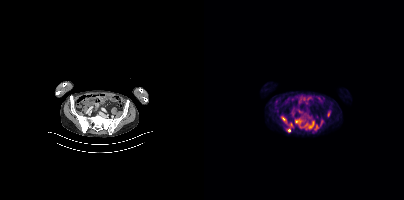
Coordinates are pixels of the whole 404×200 image, on the PET (right) panel. (showing 4 of 5 foci) PSMA-avid tumor lesion bounding boxes (x0, y0)-(x1, y1): (295, 118)-(314, 129); (287, 126)-(291, 131); (314, 125)-(316, 129). Small PSMA-avid focus (2 to 4 PET voxels across) near (center x, center y): (328, 114).